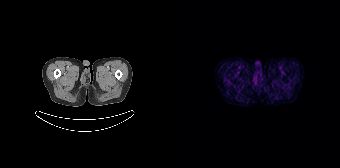
Negative for PSMA-avid disease on this slice.